modality: PSMA PET/CT | tracer: 18F | view: axial | PET matrix: 200×200
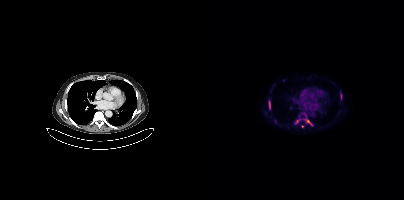
Coordinates are pixels of the whole 404×200 image, on the PET (right) panel. PSMA-avid tumor lesion bounding boxes (x1, y1, x2, y2): x1=269 y1=101 x2=270 y2=109 / x1=306 y1=119 x2=312 y2=125 / x1=340 y1=93 x2=342 y2=99 / x1=294 y1=120 x2=298 y2=124. Small PSMA-avid focus (2 to 4 PET voxels across) near (center x, center y): (302, 126).